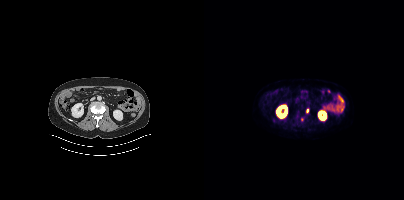
modality: PSMA PET/CT | tracer: 18F | view: axial
Coordinates are pixels of the whole 404×200 image, on the PET (right) panel. Small PSMA-avid focus (2 to 4 PET voxels across) near (center x, center y): (307, 110).